Technique: Left: CT. Right: PSMA PET, same axial level, 68Ga tracer. slice 23 of 195. PET matrix 168×168, 4.1 mm in-plane voxel size.
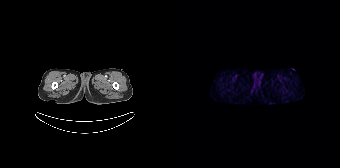
Findings: This slice has no annotated PSMA-avid lesion.